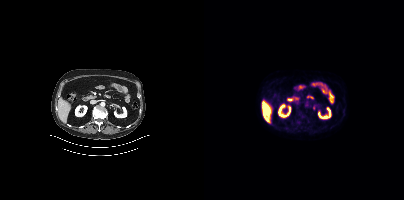
- Left: CT. Right: PSMA PET, same axial level, 18F tracer
Findings: This slice has no annotated PSMA-avid lesion.